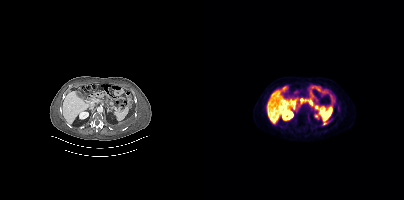
modality: PSMA PET/CT | tracer: 18F-PSMA | view: axial
Coordinates are pixels of the whole 404×200 image, on the PET (right) panel. PSMA-avid tumor lesion bounding box (x0,y0,x1,y1): [305,100,310,104].